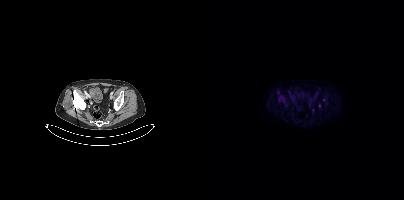
Findings: Coordinates are pixels of the whole 404×200 image, on the PET (right) panel. (showing 2 of 3 foci) Small PSMA-avid foci (2 to 4 PET voxels across) near (center x, center y): (319, 105) / (323, 99).
Technique: Left: CT. Right: PSMA PET, same axial level, 18F-PSMA tracer. acquired on Siemens Biograph mCT Flow 20. slice 103 of 421. PET matrix 200×200, 4.1 mm in-plane voxel size.